modality: PSMA PET/CT | tracer: [18F]PSMA-1007 | view: axial
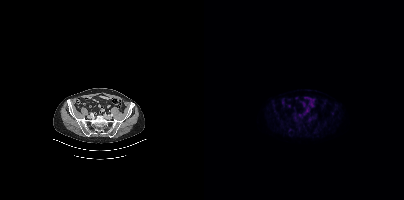
Coordinates are pixels of the whole 404×200 image, on the PET (right) panel. Small PSMA-avid focus (2 to 4 PET voxels across) near (center x, center y): (289, 130).